modality: PSMA PET/CT | tracer: [68Ga]Ga-PSMA-11 | view: axial | PET matrix: 200×200
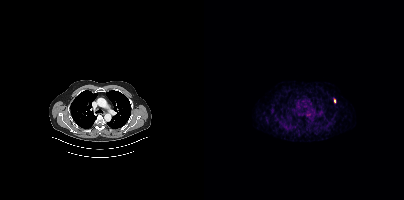
Coordinates are pixels of the whole 404×200 image, on the PET (right) panel. Small PSMA-avid focus (2 to 4 PET voxels across) near (center x, center y): (334, 100).